- Left: CT. Right: PSMA PET, same axial level, [18F]PSMA-1007 tracer
- acquired on Siemens Biograph mCT Flow 20
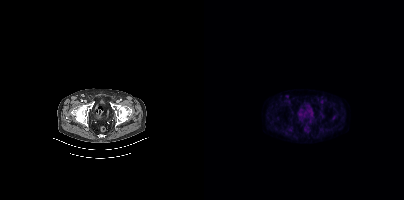
Findings: Coordinates are pixels of the whole 404×200 image, on the PET (right) panel. Small PSMA-avid focus (2 to 4 PET voxels across) near (center x, center y): (285, 95).